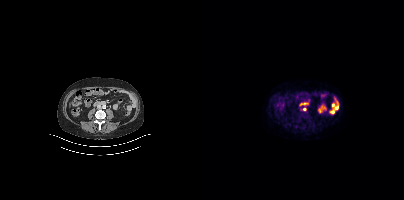
Coordinates are pixels of the whole 404×200 image, on the PET (right) panel. PSMA-avid tumor lesion bounding box (x1, y1, x2, y2): x1=302 y1=108 x2=306 y2=111.
modality: PSMA PET/CT | tracer: [18F]PSMA-1007 | view: axial | PET matrix: 200×200